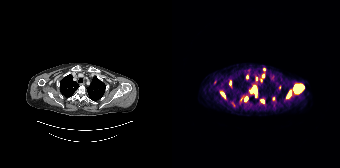
Findings: Coordinates are pixels of the whole 340×168 image, on the PET (right) panel. (showing 11 of 15 foci) PSMA-avid tumor lesion bounding boxes (x1, y1, x2, y2): x1=294 y1=85 x2=304 y2=92 | x1=251 y1=89 x2=256 y2=93 | x1=287 y1=91 x2=291 y2=96 | x1=244 y1=97 x2=247 y2=101. Small PSMA-avid foci (2 to 4 PET voxels across) near (center x, center y): (256, 78) | (261, 80) | (247, 76) | (262, 101) | (255, 86) | (273, 98) | (223, 94).
Technique: Paired axial CT (left) and PSMA PET (right), [68Ga]Ga-PSMA-11 tracer.